Technique: Left: CT. Right: PSMA PET, same axial level, 18F-PSMA tracer. slice 218 of 375. PET matrix 200×200, 4.1 mm in-plane voxel size.
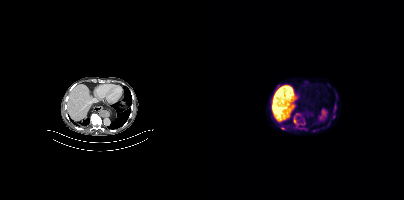
Findings: Coordinates are pixels of the whole 404×200 image, on the PET (right) panel. (showing 6 of 9 foci) PSMA-avid tumor lesion bounding boxes (x0, y0)-(x1, y1): (293, 116)-(298, 125) / (334, 106)-(336, 110). Small PSMA-avid foci (2 to 4 PET voxels across) near (center x, center y): (334, 116) / (305, 129) / (282, 128) / (297, 113).